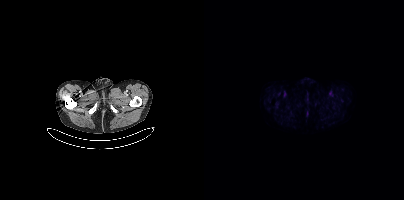
No PSMA-avid tumor lesions on this slice.